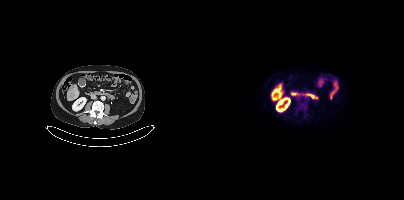
No tumor lesions annotated on this slice.